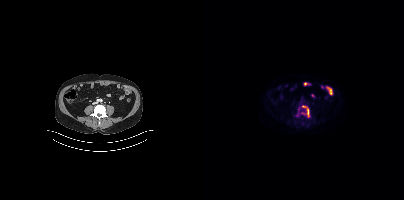
Technique: Two-panel axial: CT | PSMA PET, 18F-PSMA tracer. acquired on Siemens Biograph mCT Flow 20. slice position z = -594 mm. PET matrix 200×200, 4.1 mm in-plane voxel size.
Findings: Coordinates are pixels of the whole 404×200 image, on the PET (right) panel. (showing 1 of 2 foci) PSMA-avid tumor lesion bounding box (x0,y0,x1,y1): [301,105,309,117].